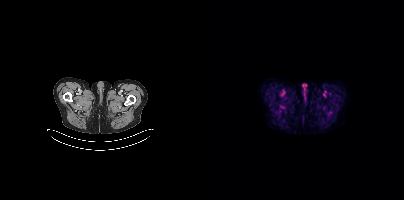
{"modality":"PSMA PET/CT","view":"axial","tracer":"18F-PSMA","image_size":[404,200],"boxes_on":"pet_panel","coord_format":"x0,y0,x1,y1","psma_avid_lesions":false}